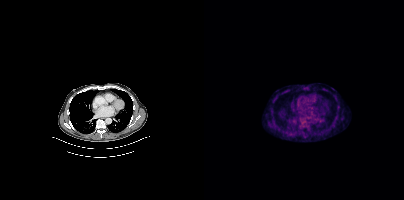
Technique: Paired axial CT (left) and PSMA PET (right), 18F-PSMA tracer. slice 295 of 448. PET matrix 200×200, 4.1 mm in-plane voxel size.
Findings: Coordinates are pixels of the whole 404×200 image, on the PET (right) panel. PSMA-avid tumor lesion bounding box (x0, y0)-(x1, y1): (299, 117)-(306, 124).